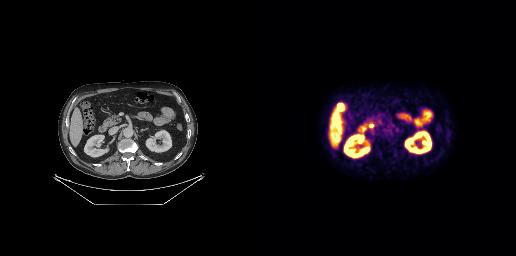
Paired axial CT (left) and PSMA PET (right), 18F tracer. This slice has no annotated PSMA-avid lesion.